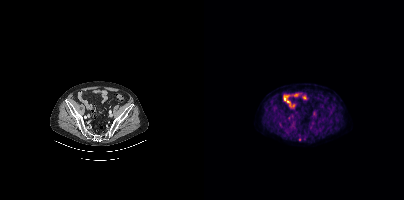
- Paired axial CT (left) and PSMA PET (right), 18F-PSMA tracer
- acquired on Siemens Biograph mCT Flow 20
- slice position z = -811 mm
- PET matrix 200×200, 4.1 mm in-plane voxel size
Findings: Coordinates are pixels of the whole 404×200 image, on the PET (right) panel. Small PSMA-avid focus (2 to 4 PET voxels across) near (center x, center y): (299, 139).